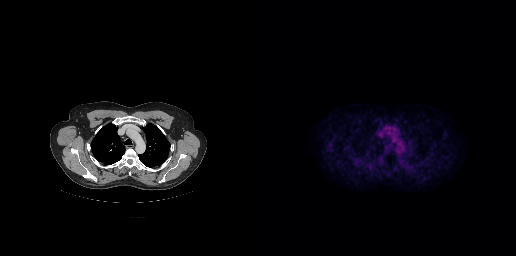
modality: PSMA PET/CT | tracer: 18F | view: axial | PET matrix: 256×256
This slice has no annotated PSMA-avid lesion.